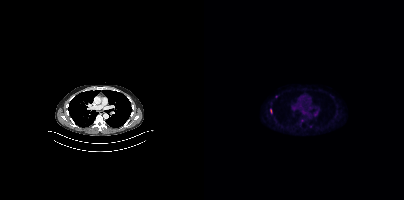
Coordinates are pixels of the whole 404×200 image, on the PET (right) panel. Small PSMA-avid foci (2 to 4 PET voxels across) near (center x, center y): (302, 120); (271, 111); (276, 96).